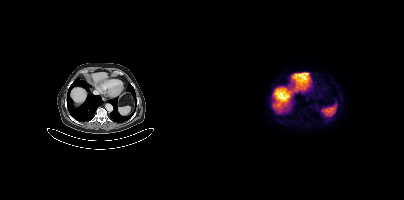
- Left: CT. Right: PSMA PET, same axial level, 18F-PSMA tracer
- acquired on Siemens Biograph mCT Flow 20
- slice position z = -430 mm
- PET matrix 200×200, 4.1 mm in-plane voxel size
Findings: No tumor lesions annotated on this slice.